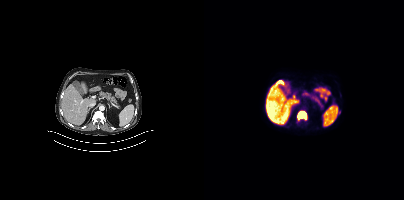
{"modality":"PSMA PET/CT","view":"axial","tracer":"[18F]PSMA-1007","image_size":[404,200],"boxes_on":"pet_panel","coord_format":"x0,y0,x1,y1","lesion_bboxes":[[297,110,307,120]],"small_foci_centers":[[339,112]]}